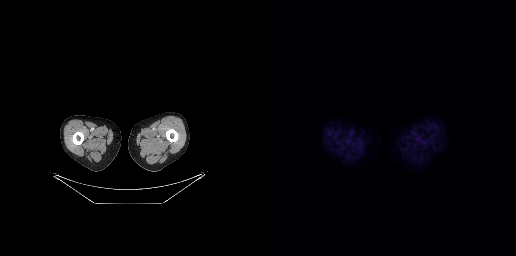
No PSMA-avid tumor lesions on this slice.
modality: PSMA PET/CT | tracer: 18F | view: axial